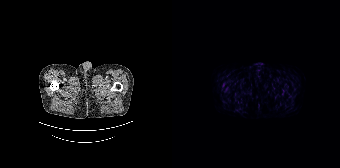
Paired axial CT (left) and PSMA PET (right), [18F]PSMA-1007 tracer. Acquired on Siemens Biograph 64-4R TruePoint. No tumor lesions annotated on this slice.